Paired axial CT (left) and PSMA PET (right), 18F tracer. Acquired on Siemens Biograph mCT Flow 20. Slice position z = -506 mm.
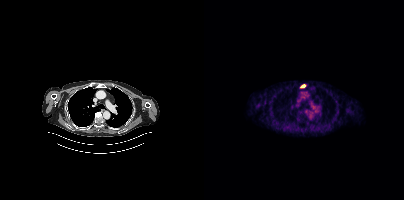
Coordinates are pixels of the whole 404×200 image, on the PET (right) panel. PSMA-avid tumor lesion bounding box (x0,y0,x1,y1): [300,84,305,87].